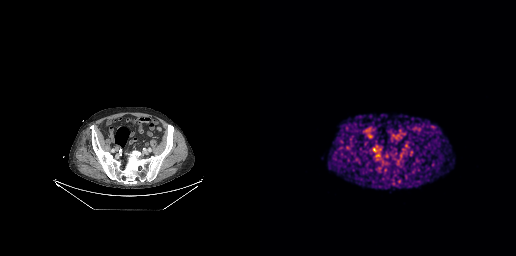
- Two-panel axial: CT | PSMA PET, 68Ga tracer
- slice 87 of 263
Findings: No tumor lesions annotated on this slice.